Technique: Paired axial CT (left) and PSMA PET (right), 18F tracer. acquired on Siemens Biograph mCT Flow 20.
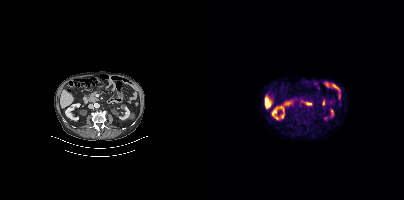
Findings: No tumor lesions annotated on this slice.